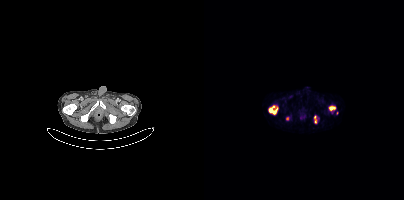
Findings: Coordinates are pixels of the whole 404×200 image, on the PET (right) panel. (showing 4 of 6 foci) PSMA-avid tumor lesion bounding boxes (x1, y1, x2, y2): x1=269 y1=108 x2=276 y2=113 / x1=329 y1=106 x2=335 y2=110 / x1=314 y1=116 x2=316 y2=122. Small PSMA-avid focus (2 to 4 PET voxels across) near (center x, center y): (287, 118).
Technique: Two-panel axial: CT | PSMA PET, [68Ga]Ga-PSMA-11 tracer.